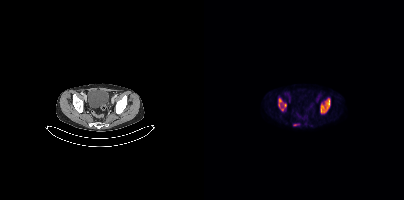
Coordinates are pixels of the whole 404×200 image, on the PET (right) panel. PSMA-avid tumor lesion bounding boxes:
| # | x0 | y0 | x1 | y1 |
|---|---|---|---|---|
| 1 | 320 | 98 | 330 | 113 |
| 2 | 278 | 98 | 286 | 111 |
Small PSMA-avid focus (2 to 4 PET voxels across) near (center x, center y): (295, 124).
Left: CT. Right: PSMA PET, same axial level, 18F-PSMA tracer. PET matrix 200×200, 4.1 mm in-plane voxel size.